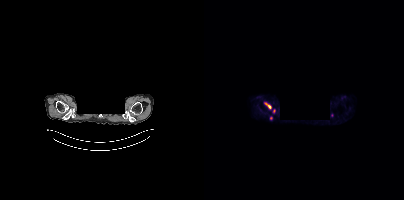
A rectangular block over the head has been blanked out for de-identification.
Coordinates are pixels of the whole 404×200 image, on the PET (right) panel. (showing 3 of 4 foci) PSMA-avid tumor lesion bounding boxes (x1, y1, x2, y2): x1=264 y1=102 x2=271 y2=109 | x1=272 y1=109 x2=275 y2=113. Small PSMA-avid focus (2 to 4 PET voxels across) near (center x, center y): (271, 118).